- Two-panel axial: CT | PSMA PET, [18F]PSMA-1007 tracer
- acquired on Siemens Biograph mCT Flow 20
- PET matrix 200×200, 4.1 mm in-plane voxel size
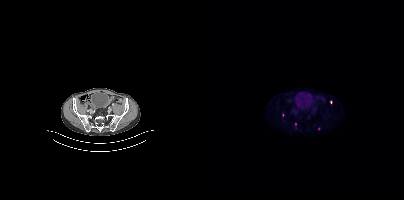
Findings: Coordinates are pixels of the whole 404×200 image, on the PET (right) panel. (showing 3 of 4 foci) Small PSMA-avid foci (2 to 4 PET voxels across) near (center x, center y): (295, 123), (318, 128), (282, 114).